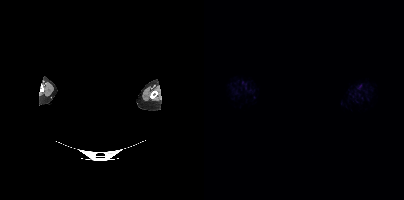
This slice has no annotated PSMA-avid lesion. Paired axial CT (left) and PSMA PET (right), 18F-PSMA tracer. Facial anatomy redacted by setting a rectangular region of the head to black.